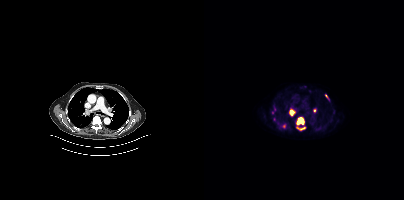
Findings: Coordinates are pixels of the whole 404×200 image, on the PET (right) panel. PSMA-avid tumor lesion bounding boxes (x1, y1, x2, y2): x1=296 y1=117 x2=304 y2=124 / x1=289 y1=109 x2=294 y2=115 / x1=297 y1=127 x2=304 y2=130. Small PSMA-avid foci (2 to 4 PET voxels across) near (center x, center y): (314, 110) / (326, 95) / (274, 109) / (284, 126) / (272, 112) / (274, 119).
- Left: CT. Right: PSMA PET, same axial level, 18F-PSMA tracer
- slice 306 of 423